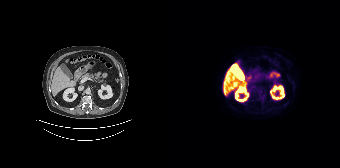
Findings: No PSMA-avid tumor lesions on this slice.
Technique: Left: CT. Right: PSMA PET, same axial level, 18F tracer. slice position z = -1286 mm. PET matrix 168×168, 4.1 mm in-plane voxel size.